modality: PSMA PET/CT | tracer: 18F-PSMA | view: axial | PET matrix: 200×200
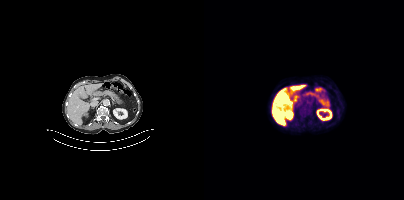
No PSMA-avid tumor lesions on this slice.